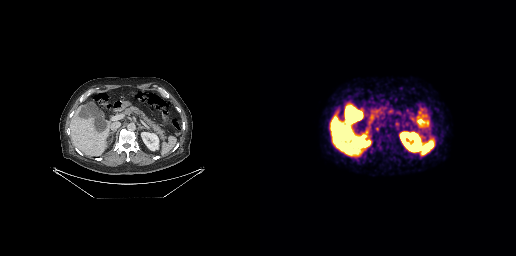
This slice has no annotated PSMA-avid lesion.